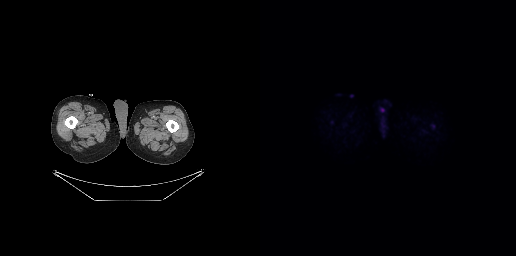
{"modality":"PSMA PET/CT","view":"axial","tracer":"18F","image_size":[516,256],"boxes_on":"pet_panel","coord_format":"x0,y0,x1,y1","psma_avid_lesions":false}